Left: CT. Right: PSMA PET, same axial level, [18F]PSMA-1007 tracer. Acquired on Siemens Biograph mCT Flow 20.
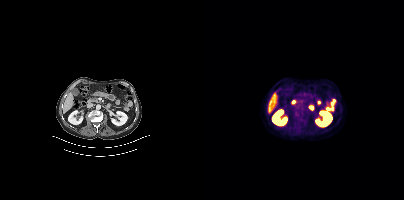
Negative for PSMA-avid disease on this slice.